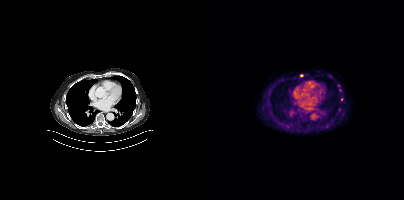
modality: PSMA PET/CT | tracer: [18F]PSMA-1007 | view: axial
Coordinates are pixels of the whole 404×200 image, on the PET (right) panel. (showing 3 of 4 foci) Small PSMA-avid foci (2 to 4 PET voxels across) near (center x, center y): (338, 85), (301, 75), (341, 99).